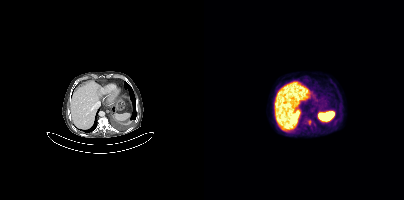
{"modality":"PSMA PET/CT","view":"axial","tracer":"18F","image_size":[404,200],"boxes_on":"pet_panel","coord_format":"x0,y0,x1,y1","lesion_bboxes":[[309,120,310,124]]}